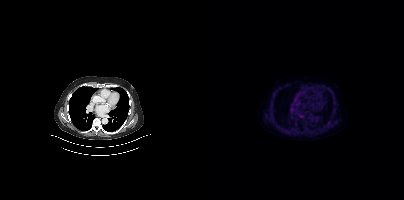
Paired axial CT (left) and PSMA PET (right), 18F-PSMA tracer. This slice has no annotated PSMA-avid lesion.